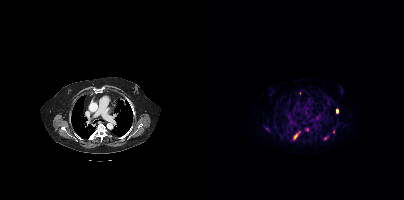
Technique: Paired axial CT (left) and PSMA PET (right), [68Ga]Ga-PSMA-11 tracer. acquired on Siemens Biograph mCT Flow 20. slice 307 of 444.
Findings: Coordinates are pixels of the whole 404×200 image, on the PET (right) panel. PSMA-avid tumor lesion bounding boxes (x0, y0)-(x1, y1): (292, 130)-(300, 140); (336, 108)-(338, 113); (305, 127)-(308, 131). Small PSMA-avid foci (2 to 4 PET voxels across) near (center x, center y): (317, 117); (333, 131); (325, 138).